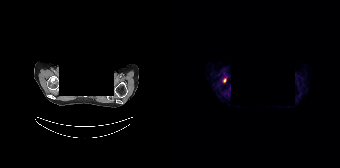
Findings: Coordinates are pixels of the whole 340×168 image, on the PET (right) panel. PSMA-avid tumor lesion bounding box (x0,y0,x1,y1): [223,78,226,82].
- Two-panel axial: CT | PSMA PET, 68Ga tracer
- PET matrix 168×168, 4.1 mm in-plane voxel size
- head region blanked for anonymization (face removed)